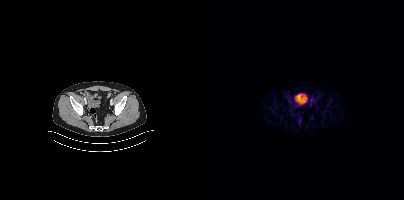
{"image_size":[404,200],"boxes_on":"pet_panel","coord_format":"x0,y0,x1,y1","psma_avid_lesions":false,"modality":"PSMA PET/CT","view":"axial","tracer":"68Ga-PSMA"}